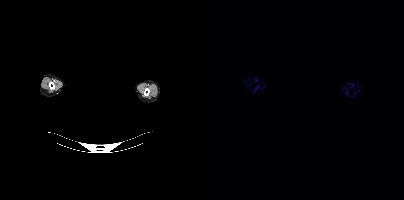
De-identified by setting a box covering the face to black before release.
Negative for PSMA-avid disease on this slice.